Paired axial CT (left) and PSMA PET (right), 18F tracer.
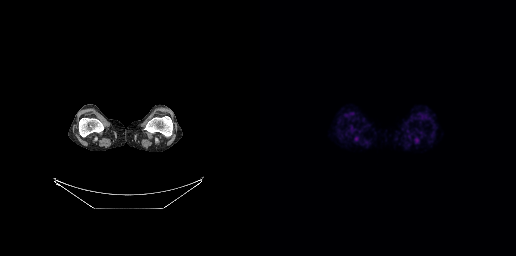
Negative for PSMA-avid disease on this slice.